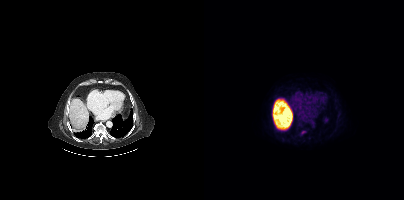
Only PSMA-avid lesion pieces thinner than 2 PET voxels on this slice (not listed). Two-panel axial: CT | PSMA PET, 18F tracer. Acquired on Siemens Biograph mCT Flow 20. Slice position z = -1092 mm.